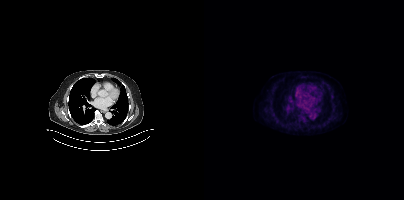
This slice has no annotated PSMA-avid lesion.
modality: PSMA PET/CT | tracer: 18F | view: axial